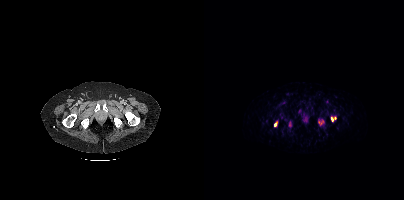
{"modality":"PSMA PET/CT","view":"axial","tracer":"68Ga-PSMA","image_size":[404,200],"boxes_on":"pet_panel","coord_format":"x0,y0,x1,y1","lesion_bboxes":[[318,119,324,125],[331,117,336,121],[274,121,277,126]]}